- Paired axial CT (left) and PSMA PET (right), 18F-PSMA tracer
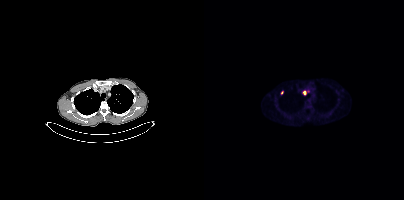
Findings: Coordinates are pixels of the whole 404×200 image, on the PET (right) panel. Small PSMA-avid foci (2 to 4 PET voxels across) near (center x, center y): (304, 92) (282, 92) (307, 90).